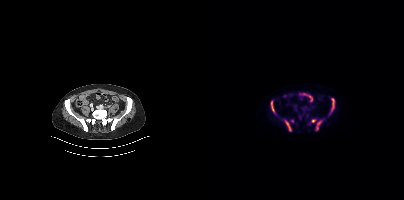
modality: PSMA PET/CT | tracer: 18F-PSMA | view: axial
Coordinates are pixels of the whole 404×200 image, on the PET (right) panel. PSMA-avid tumor lesion bounding boxes (x0,y0,x1,y1): [331,98,334,111] [285,120,291,131] [316,121,321,130] [271,100,274,112] [311,119,315,122]. Small PSMA-avid focus (2 to 4 PET voxels across) near (center x, center y): (292, 120).